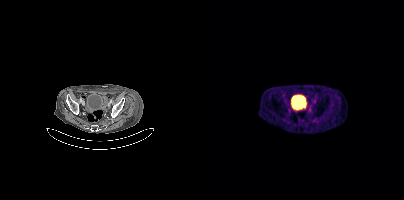
Coordinates are pixels of the whole 404×200 image, on the PET (right) panel. Small PSMA-avid focus (2 to 4 PET voxels across) near (center x, center y): (310, 110).
modality: PSMA PET/CT | tracer: 68Ga-PSMA | view: axial | PET matrix: 200×200